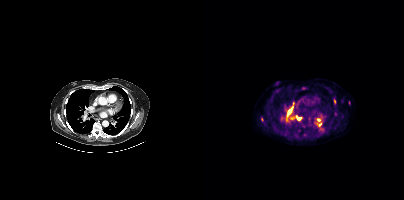
{"modality":"PSMA PET/CT","view":"axial","tracer":"18F-PSMA","image_size":[404,200],"boxes_on":"pet_panel","coord_format":"x0,y0,x1,y1","lesion_bboxes":[[286,102,294,121],[290,117,294,120],[296,115,300,119]],"small_foci_centers":[[319,124],[334,100],[304,126],[261,119],[318,119],[304,134]]}